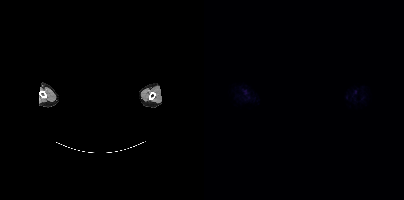
- Two-panel axial: CT | PSMA PET, [18F]PSMA-1007 tracer
- PET matrix 200×200, 4.1 mm in-plane voxel size
- the face region was removed for patient privacy by blanking a rectangle over the head
Findings: Negative for PSMA-avid disease on this slice.